- Two-panel axial: CT | PSMA PET, 18F-PSMA tracer
- slice position z = -1133 mm
- PET matrix 200×200, 4.1 mm in-plane voxel size
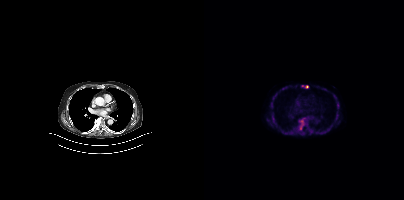
Findings: Coordinates are pixels of the whole 404×200 image, on the PET (right) panel. PSMA-avid tumor lesion bounding boxes (x0, y0)-(x1, y1): (299, 119)-(305, 128) | (307, 127)-(311, 130). Small PSMA-avid focus (2 to 4 PET voxels across) near (center x, center y): (307, 86).